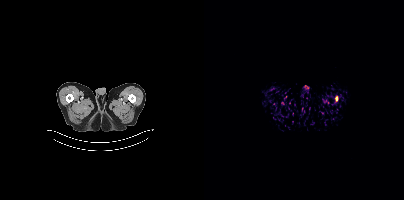
Coordinates are pixels of the whole 404×200 image, on the PET (right) panel. Small PSMA-avid focus (2 to 4 PET voxels across) near (center x, center y): (336, 98).